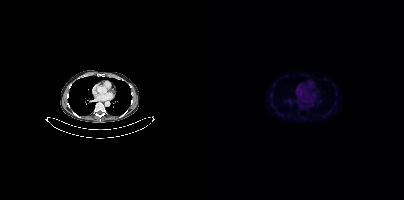
No tumor lesions annotated on this slice.